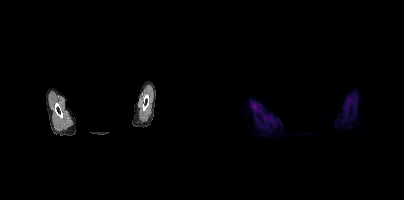
{"modality":"PSMA PET/CT","view":"axial","tracer":"[18F]PSMA-1007","image_size":[404,200],"boxes_on":"pet_panel","coord_format":"x0,y0,x1,y1","redaction":"rectangular block over head set to black","psma_avid_lesions":false}